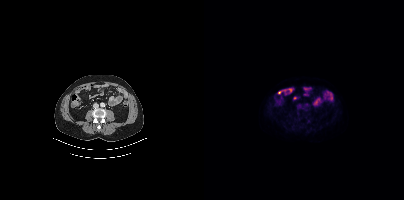
Paired axial CT (left) and PSMA PET (right), 18F-PSMA tracer. Acquired on Siemens Biograph mCT Flow 20. PET matrix 200×200, 4.1 mm in-plane voxel size. Negative for PSMA-avid disease on this slice.